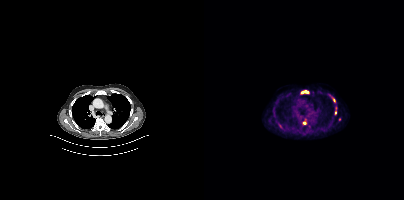
Coordinates are pixels of the whole 404×200 image, on the PET (right) panel. (showing 4 of 7 foci) PSMA-avid tumor lesion bounding boxes (x0,y0,x1,y1): [301,90,308,94]; [302,119,306,124]. Small PSMA-avid foci (2 to 4 PET voxels across) near (center x, center y): (334, 99); (335, 112).